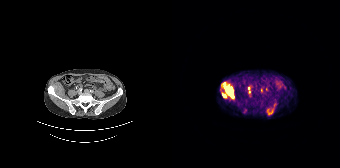
{"image_size":[340,168],"boxes_on":"pet_panel","coord_format":"x0,y0,x1,y1","partial":true,"lesion_bboxes":[[221,82,234,98],[267,109,273,114],[248,87,250,92]],"small_foci_centers":[[261,90],[274,105]],"modality":"PSMA PET/CT","view":"axial","tracer":"68Ga-PSMA"}